modality: PSMA PET/CT | tracer: [18F]PSMA-1007 | view: axial | PET matrix: 200×200
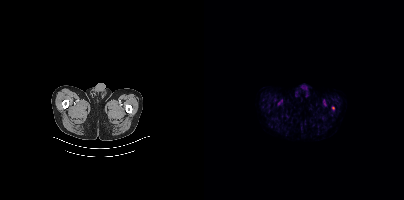
No tumor lesions annotated on this slice.